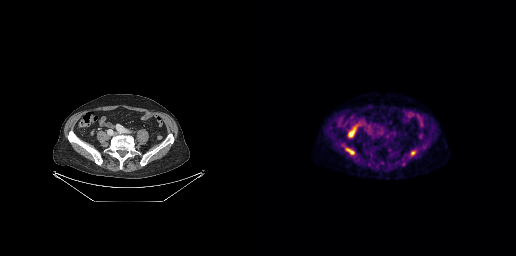
Two-panel axial: CT | PSMA PET, [18F]PSMA-1007 tracer. Slice position z = -707 mm. PET matrix 256×256, 2.7 mm in-plane voxel size.
Coordinates are pixels of the whole 516×256 image, on the PET (right) panel. PSMA-avid tumor lesion bounding boxes:
| # | x0 | y0 | x1 | y1 |
|---|---|---|---|---|
| 1 | 411 | 151 | 415 | 155 |
| 2 | 350 | 150 | 354 | 153 |